- Two-panel axial: CT | PSMA PET, 68Ga-PSMA tracer
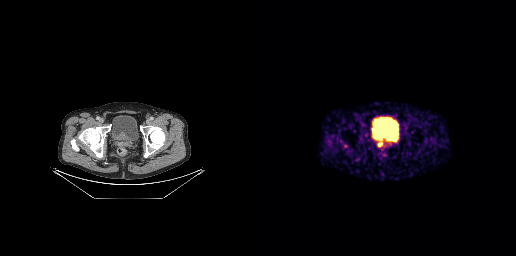
Findings: Coordinates are pixels of the whole 516×256 image, on the PET (right) panel. PSMA-avid tumor lesion bounding box (x0, y0)-(x1, y1): (378, 142)-(382, 146).